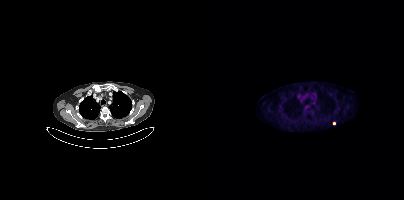
Technique: Left: CT. Right: PSMA PET, same axial level, 18F tracer. acquired on Siemens Biograph mCT Flow 20.
Findings: Coordinates are pixels of the whole 404×200 image, on the PET (right) panel. Small PSMA-avid focus (2 to 4 PET voxels across) near (center x, center y): (334, 123).